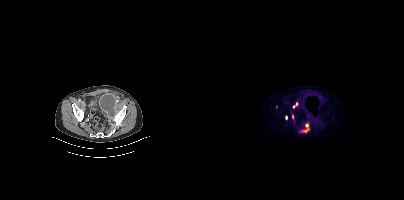
Findings: Coordinates are pixels of the whole 404×200 image, on the PET (right) panel. PSMA-avid tumor lesion bounding boxes (x0, y0)-(x1, y1): (305, 124)-(308, 128) | (293, 102)-(297, 107). Small PSMA-avid foci (2 to 4 PET voxels across) near (center x, center y): (286, 117) | (276, 107) | (292, 117).
Technique: Left: CT. Right: PSMA PET, same axial level, 18F tracer. acquired on Siemens Biograph mCT Flow 20. PET matrix 200×200, 4.1 mm in-plane voxel size.